- facial anatomy redacted by setting a rectangular region of the head to black
- Left: CT. Right: PSMA PET, same axial level, 18F-PSMA tracer
- acquired on Siemens Biograph mCT Flow 20
- slice position z = 344 mm
- PET matrix 200×200, 4.1 mm in-plane voxel size
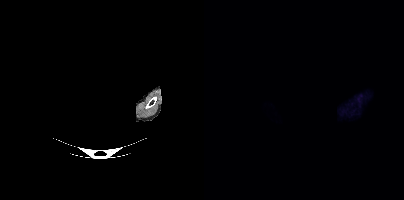
Findings: No PSMA-avid tumor lesions on this slice.